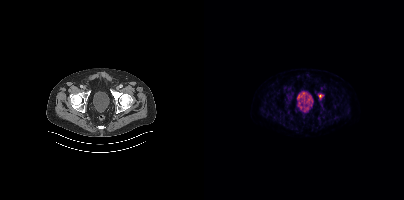
Paired axial CT (left) and PSMA PET (right), [18F]PSMA-1007 tracer. Slice 85 of 454. PET matrix 200×200, 4.1 mm in-plane voxel size.
Coordinates are pixels of the whole 404×200 image, on the PET (right) panel. PSMA-avid tumor lesion bounding boxes:
| # | x0 | y0 | x1 | y1 |
|---|---|---|---|---|
| 1 | 318 | 94 | 323 | 99 |